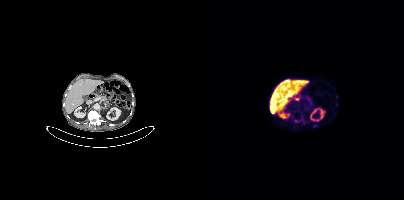
Negative for PSMA-avid disease on this slice. Left: CT. Right: PSMA PET, same axial level, [18F]PSMA-1007 tracer. Slice 167 of 354. PET matrix 200×200, 4.1 mm in-plane voxel size.